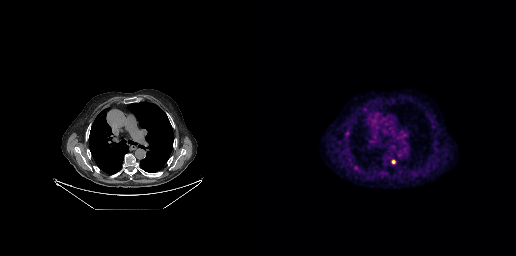
Paired axial CT (left) and PSMA PET (right), [18F]PSMA-1007 tracer. PET matrix 256×256, 2.7 mm in-plane voxel size. Coordinates are pixels of the whole 516×256 image, on the PET (right) panel. Small PSMA-avid focus (2 to 4 PET voxels across) near (center x, center y): (393, 161).